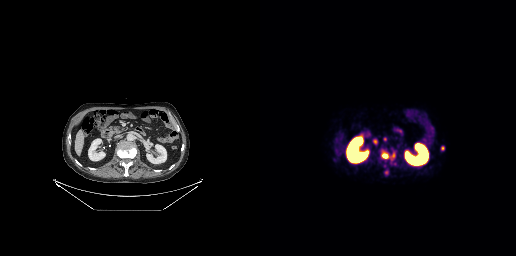
{"image_size":[516,256],"boxes_on":"pet_panel","coord_format":"x0,y0,x1,y1","lesion_bboxes":[[441,146,444,150],[383,155,387,157]],"small_foci_centers":[[385,138],[392,155]],"modality":"PSMA PET/CT","view":"axial","tracer":"[68Ga]Ga-PSMA-11"}